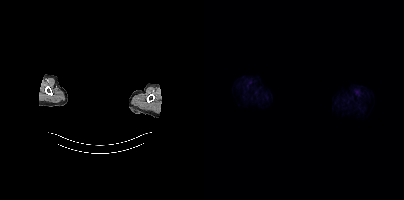
modality: PSMA PET/CT | tracer: [18F]PSMA-1007 | view: axial | PET matrix: 200×200 | deidentification: face masked with black rectangle
No tumor lesions annotated on this slice.